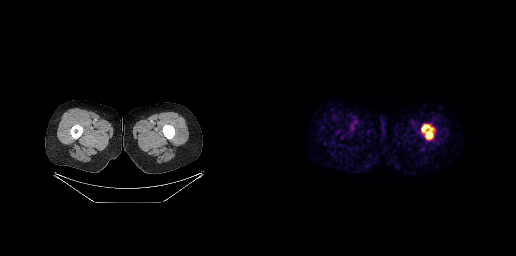
Coordinates are pixels of the whole 516×256 image, on the PET (right) panel. PSMA-avid tumor lesion bounding box (x0, y0)-(x1, y1): (422, 125)-(432, 138).